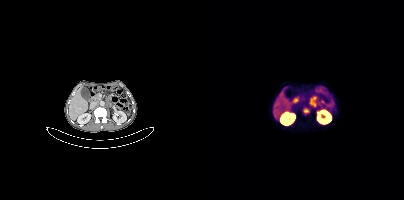
Coordinates are pixels of the whole 404×200 image, on the PET (right) panel. PSMA-avid tumor lesion bounding boxes:
| # | x0 | y0 | x1 | y1 |
|---|---|---|---|---|
| 1 | 310 | 97 | 316 | 106 |
| 2 | 303 | 108 | 309 | 113 |
Left: CT. Right: PSMA PET, same axial level, 68Ga-PSMA tracer. Acquired on Siemens Biograph mCT Flow 20.